Left: CT. Right: PSMA PET, same axial level, 18F tracer. Slice 79 of 442. PET matrix 200×200, 4.1 mm in-plane voxel size.
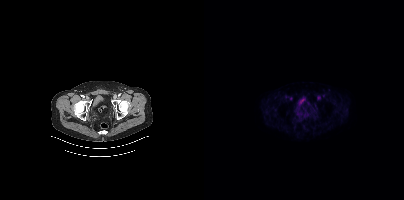
No PSMA-avid tumor lesions on this slice.